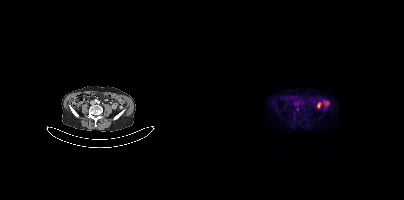
Only PSMA-avid lesion pieces thinner than 2 PET voxels on this slice (not listed).